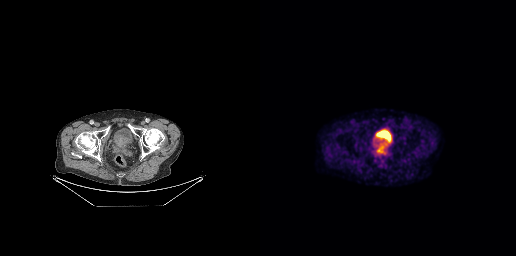
{"modality":"PSMA PET/CT","view":"axial","tracer":"18F-PSMA","image_size":[516,256],"boxes_on":"pet_panel","coord_format":"x0,y0,x1,y1","psma_avid_lesions":false}